Two-panel axial: CT | PSMA PET, 18F tracer. Slice 239 of 409. PET matrix 200×200, 4.1 mm in-plane voxel size.
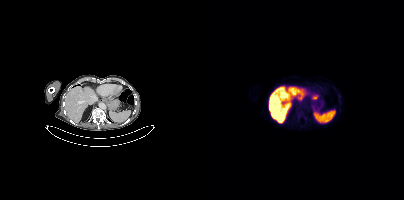
Negative for PSMA-avid disease on this slice.